Two-panel axial: CT | PSMA PET, [18F]PSMA-1007 tracer.
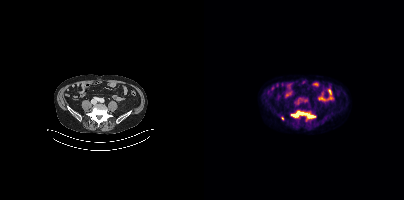
Coordinates are pixels of the whole 404×200 image, on the PET (right) panel. PSMA-avid tumor lesion bounding box (x0, y0)-(x1, y1): (292, 111)-(313, 117). Small PSMA-avid focus (2 to 4 PET voxels across) near (center x, center y): (282, 118).